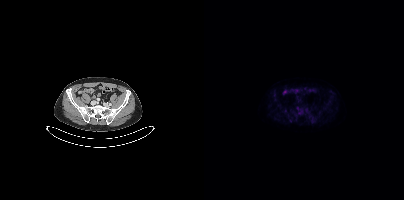
Only PSMA-avid lesion pieces thinner than 2 PET voxels on this slice (not listed).